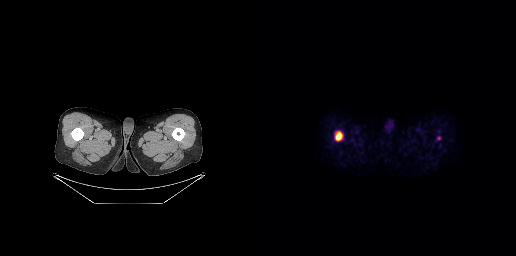
{"modality":"PSMA PET/CT","view":"axial","tracer":"18F-PSMA","image_size":[516,256],"boxes_on":"pet_panel","coord_format":"x0,y0,x1,y1","lesion_bboxes":[[335,131,342,140]]}